- Paired axial CT (left) and PSMA PET (right), 18F tracer
- acquired on Siemens Biograph mCT Flow 20
- slice 122 of 401
- PET matrix 200×200, 4.1 mm in-plane voxel size
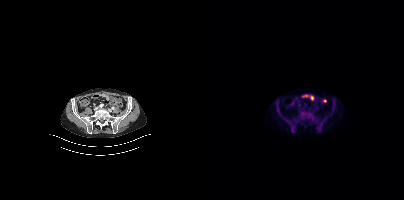
Findings: No PSMA-avid tumor lesions on this slice.